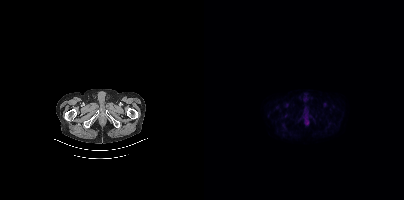
{"modality":"PSMA PET/CT","view":"axial","tracer":"18F-PSMA","image_size":[404,200],"boxes_on":"pet_panel","coord_format":"x0,y0,x1,y1","psma_avid_lesions":false}